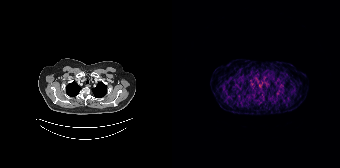
No tumor lesions annotated on this slice. Two-panel axial: CT | PSMA PET, 68Ga tracer. Acquired on Siemens Biograph 64-4R TruePoint. Slice 128 of 165. PET matrix 168×168, 4.1 mm in-plane voxel size.